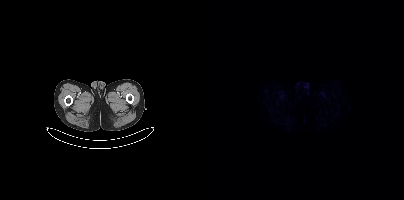
modality: PSMA PET/CT | tracer: 68Ga-PSMA | view: axial
This slice has no annotated PSMA-avid lesion.